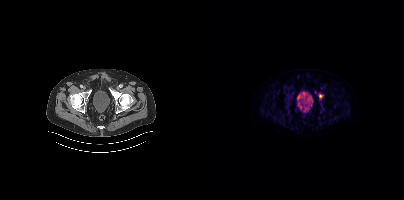
- Two-panel axial: CT | PSMA PET, [18F]PSMA-1007 tracer
Findings: Coordinates are pixels of the whole 404×200 image, on the PET (right) panel. PSMA-avid tumor lesion bounding box (x1, y1, x2, y2): x1=318 y1=93 x2=323 y2=99.